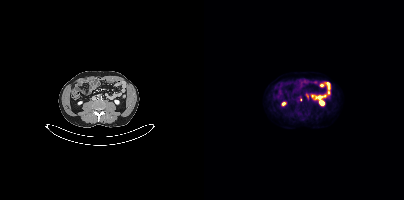
Findings: Coordinates are pixels of the whole 404×200 image, on the PET (right) panel. Small PSMA-avid foci (2 to 4 PET voxels across) near (center x, center y): (307, 97); (300, 99).
- Two-panel axial: CT | PSMA PET, 18F tracer
- slice 156 of 393
- PET matrix 200×200, 4.1 mm in-plane voxel size